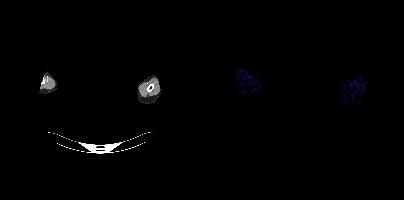
Findings: Negative for PSMA-avid disease on this slice.
- facial anatomy redacted by setting a rectangular region of the head to black
- Left: CT. Right: PSMA PET, same axial level, 68Ga tracer
- acquired on Siemens Biograph mCT Flow 20
- slice 370 of 373